Paired axial CT (left) and PSMA PET (right), [18F]PSMA-1007 tracer. Slice position z = -1430 mm.
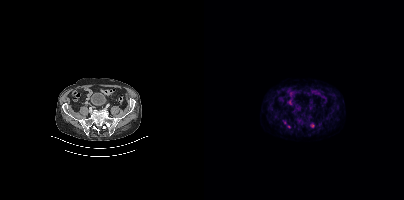
Coordinates are pixels of the whole 404×200 image, on the PET (right) panel. Small PSMA-avid focus (2 to 4 PET voxels across) near (center x, center y): (289, 126).